Left: CT. Right: PSMA PET, same axial level, 18F tracer. PET matrix 200×200, 4.1 mm in-plane voxel size.
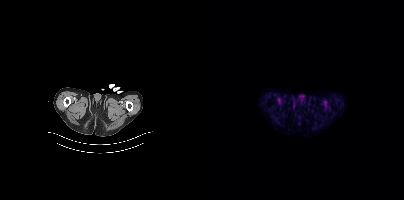
No tumor lesions annotated on this slice.